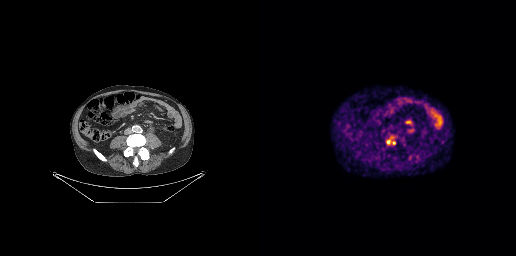
- Left: CT. Right: PSMA PET, same axial level, [68Ga]Ga-PSMA-11 tracer
- slice position z = -730 mm
- PET matrix 256×256, 2.7 mm in-plane voxel size
Findings: Coordinates are pixels of the whole 516×256 image, on the PET (right) panel. (showing 1 of 2 foci) PSMA-avid tumor lesion bounding box (x1, y1, x2, y2): x1=391 y1=136 x2=395 y2=144.